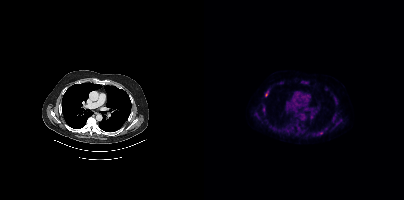
Coordinates are pixels of the whole 404×200 image, on the PET (right) panel. (showing 2 of 6 foci) Small PSMA-avid foci (2 to 4 PET voxels across) near (center x, center y): (266, 94) / (264, 114).